Left: CT. Right: PSMA PET, same axial level, 18F-PSMA tracer. Slice 177 of 401. PET matrix 200×200, 4.1 mm in-plane voxel size.
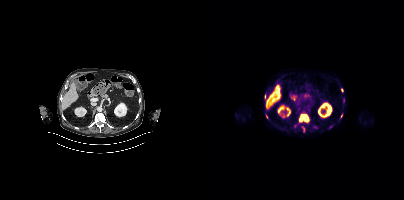
Coordinates are pixels of the whole 404×200 image, on the PET (right) panel. (showing 6 of 7 foci) PSMA-avid tumor lesion bounding box (x0,y0,x1,y1): [299,114,308,121]. Small PSMA-avid foci (2 to 4 PET voxels across) near (center x, center y): (343, 100), (303, 129), (341, 115), (266, 116), (264, 96).